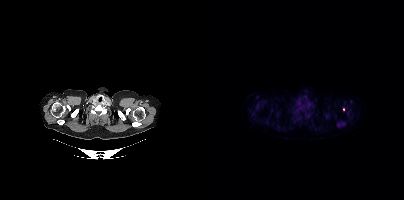
Coordinates are pixels of the whole 404×200 image, on the PET (right) panel. PSMA-avid tumor lesion bounding box (x1, y1, x2, y2): x1=337 y1=121 x2=344 y2=127. Small PSMA-avid foci (2 to 4 PET voxels across) near (center x, center y): (303, 106); (301, 119); (343, 109).
modality: PSMA PET/CT | tracer: 18F | view: axial | PET matrix: 200×200